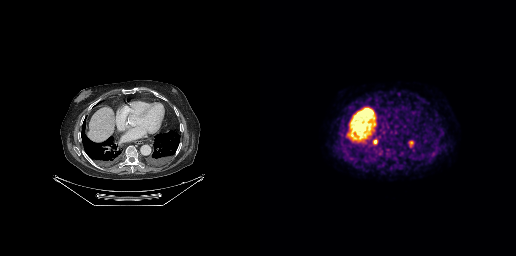
Left: CT. Right: PSMA PET, same axial level, 18F tracer. Acquired on GE Discovery 690. PET matrix 256×256, 2.7 mm in-plane voxel size. Coordinates are pixels of the whole 516×256 image, on the PET (right) panel. PSMA-avid tumor lesion bounding boxes (x1, y1, x2, y2): x1=408 y1=141 x2=413 y2=146 / x1=373 y1=140 x2=377 y2=143.